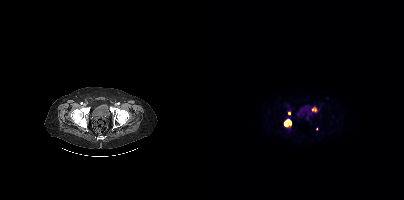
Coordinates are pixels of the whole 404×200 image, on the PET (right) panel. PSMA-avid tumor lesion bounding boxes (x0,y0,x1,y1): [284,119,291,126]; [312,107,316,111]. Small PSMA-avid foci (2 to 4 PET voxels across) near (center x, center y): (289, 113); (316, 128). Paired axial CT (left) and PSMA PET (right), [18F]PSMA-1007 tracer. Acquired on Siemens Biograph mCT Flow 20. Slice position z = -1452 mm.